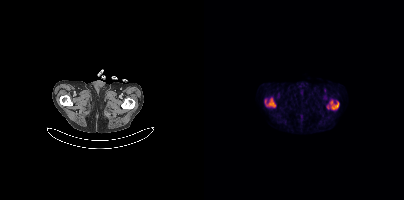
Coordinates are pixels of the whole 404×200 image, on the PET (right) panel. (showing 2 of 4 foci) PSMA-avid tumor lesion bounding boxes (x1, y1, x2, y2): x1=330 y1=100 x2=338 y2=109 | x1=267 y1=99 x2=275 y2=106.
modality: PSMA PET/CT | tracer: 18F | view: axial | PET matrix: 200×200